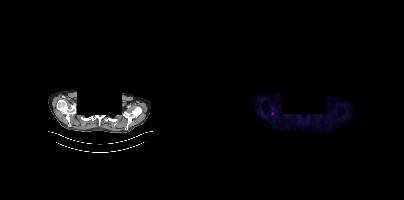
Findings: Coordinates are pixels of the whole 404×200 image, on the PET (right) panel. Small PSMA-avid focus (2 to 4 PET voxels across) near (center x, center y): (272, 113).
Technique: Two-panel axial: CT | PSMA PET, [18F]PSMA-1007 tracer. slice 334 of 389.
Note: A rectangle over the head was blacked out to remove identifiable facial features.